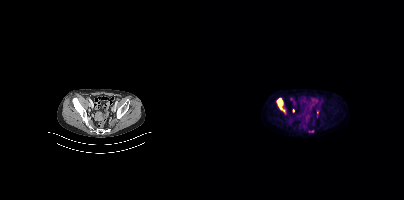
Two-panel axial: CT | PSMA PET, [18F]PSMA-1007 tracer.
Coordinates are pixels of the whole 404×200 image, on the PET (right) panel. PSMA-avid tumor lesion bounding boxes (partial; 1 more focus not listed):
| # | x0 | y0 | x1 | y1 |
|---|---|---|---|---|
| 1 | 277 | 98 | 285 | 113 |
| 2 | 308 | 130 | 313 | 132 |
Small PSMA-avid focus (2 to 4 PET voxels across) near (center x, center y): (317, 112).